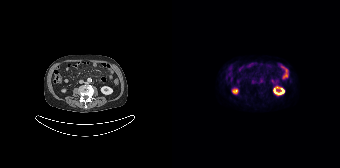
modality: PSMA PET/CT | tracer: 18F | view: axial
This slice has no annotated PSMA-avid lesion.